- Paired axial CT (left) and PSMA PET (right), 18F-PSMA tracer
- PET matrix 200×200, 4.1 mm in-plane voxel size
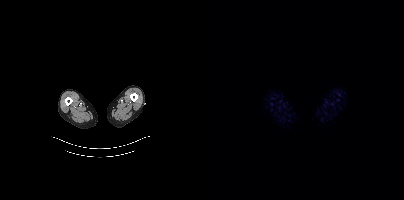
Findings: This slice has no annotated PSMA-avid lesion.